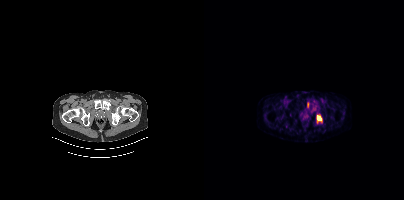
{"modality":"PSMA PET/CT","view":"axial","tracer":"[68Ga]Ga-PSMA-11","image_size":[404,200],"boxes_on":"pet_panel","coord_format":"x0,y0,x1,y1","lesion_bboxes":[[316,115,322,122],[307,102,309,107]]}